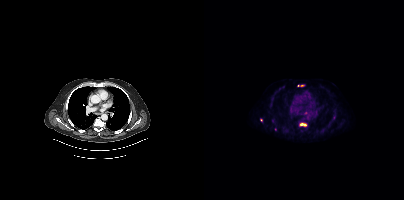
Coordinates are pixels of the whole 404×200 image, on the PET (right) panel. (showing 4 of 6 foci) PSMA-avid tumor lesion bounding box (x0, y0)-(x1, y1): (299, 123)-(306, 126). Small PSMA-avid foci (2 to 4 PET voxels across) near (center x, center y): (334, 117) / (305, 112) / (302, 85).